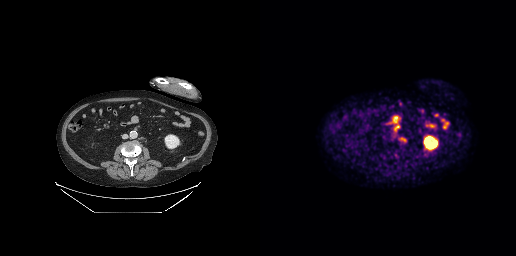
{"modality":"PSMA PET/CT","view":"axial","tracer":"[18F]PSMA-1007","image_size":[516,256],"boxes_on":"pet_panel","coord_format":"x0,y0,x1,y1","lesion_bboxes":[[401,138,405,141],[395,126,399,129]]}